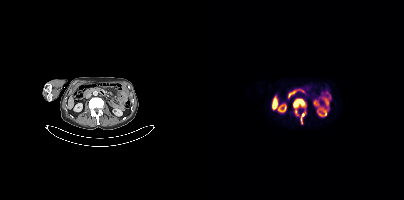
Left: CT. Right: PSMA PET, same axial level, 18F tracer. Acquired on Siemens Biograph mCT Flow 20. PET matrix 200×200, 4.1 mm in-plane voxel size.
Coordinates are pixels of the whole 404×200 image, on the PET (right) panel. PSMA-avid tumor lesion bounding boxes:
| # | x0 | y0 | x1 | y1 |
|---|---|---|---|---|
| 1 | 293 | 99 | 306 | 123 |